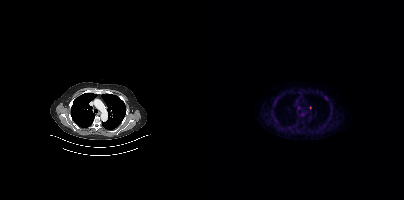
Technique: Two-panel axial: CT | PSMA PET, 18F-PSMA tracer. acquired on Siemens Biograph mCT Flow 20. PET matrix 200×200, 4.1 mm in-plane voxel size.
Findings: Only PSMA-avid lesion pieces thinner than 2 PET voxels on this slice (not listed).